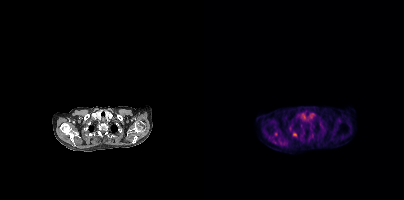
- Two-panel axial: CT | PSMA PET, [18F]PSMA-1007 tracer
- acquired on Siemens Biograph mCT Flow 20
Findings: Coordinates are pixels of the whole 404×200 image, on the PET (right) panel. PSMA-avid tumor lesion bounding box (x0,y0,x1,y1): [293,132,297,136]. Small PSMA-avid foci (2 to 4 PET voxels across) near (center x, center y): (312, 135) (275, 133).